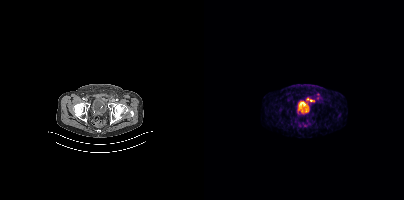
{"modality":"PSMA PET/CT","view":"axial","tracer":"68Ga","image_size":[404,200],"boxes_on":"pet_panel","coord_format":"x0,y0,x1,y1","lesion_bboxes":[],"small_foci_centers":[[307,99],[310,100]]}